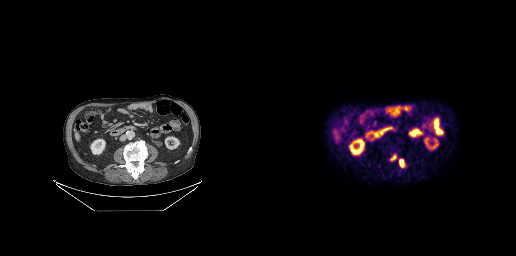
{"modality":"PSMA PET/CT","view":"axial","tracer":"18F-PSMA","image_size":[516,256],"boxes_on":"pet_panel","coord_format":"x0,y0,x1,y1","lesion_bboxes":[[400,160,403,166],[391,155,396,160]]}